Two-panel axial: CT | PSMA PET, 18F tracer. Slice 112 of 263. PET matrix 256×256, 2.7 mm in-plane voxel size.
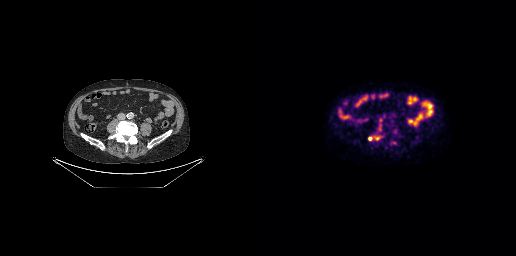
Coordinates are pixels of the whole 516×256 image, on the PET (right) panel. PSMA-avid tumor lesion bounding boxes (partial; 2 more foci not listed):
| # | x0 | y0 | x1 | y1 |
|---|---|---|---|---|
| 1 | 368 | 136 | 379 | 140 |